- Left: CT. Right: PSMA PET, same axial level, 68Ga tracer
- slice 174 of 409
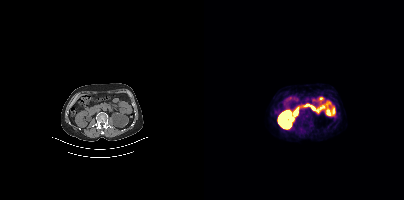
Findings: No tumor lesions annotated on this slice.